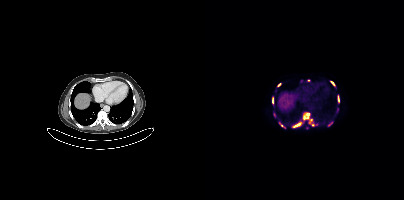
Left: CT. Right: PSMA PET, same axial level, 18F-PSMA tracer. Acquired on Siemens Biograph mCT Flow 20.
Coordinates are pixels of the whole 404×200 image, on the PET (right) panel. PSMA-avid tumor lesion bounding boxes (partial; 1 more focus not listed):
| # | x0 | y0 | x1 | y1 |
|---|---|---|---|---|
| 1 | 303 | 112 | 313 | 125 |
| 2 | 337 | 95 | 339 | 102 |
| 3 | 272 | 97 | 273 | 103 |
| 4 | 330 | 81 | 334 | 85 |
| 5 | 328 | 122 | 332 | 126 |
Small PSMA-avid foci (2 to 4 PET voxels across) near (center x, center y): (308, 80); (307, 127); (279, 85); (274, 114); (281, 125).